Technique: Two-panel axial: CT | PSMA PET, 68Ga-PSMA tracer. acquired on Siemens Biograph 64-4R TruePoint. slice position z = -268 mm. PET matrix 168×168, 4.1 mm in-plane voxel size.
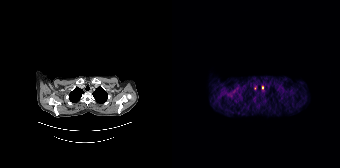
Findings: Coordinates are pixels of the whole 340×168 image, on the PET (right) panel. (showing 1 of 2 foci) Small PSMA-avid focus (2 to 4 PET voxels across) near (center x, center y): (262, 87).